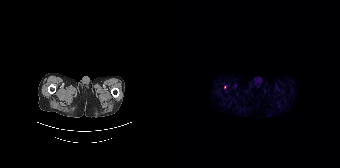
Technique: Two-panel axial: CT | PSMA PET, 68Ga-PSMA tracer. slice position z = -1652 mm. PET matrix 168×168, 4.1 mm in-plane voxel size.
Findings: Coordinates are pixels of the whole 340×168 image, on the PET (right) panel. Small PSMA-avid focus (2 to 4 PET voxels across) near (center x, center y): (224, 87).